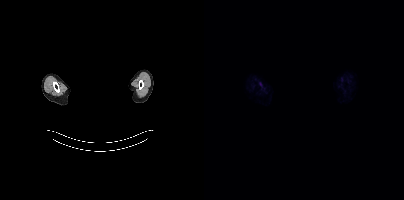
{"image_size":[404,200],"boxes_on":"pet_panel","coord_format":"x0,y0,x1,y1","psma_avid_lesions":false,"deidentification":"head region blanked (face removed)","modality":"PSMA PET/CT","view":"axial","tracer":"[18F]PSMA-1007"}